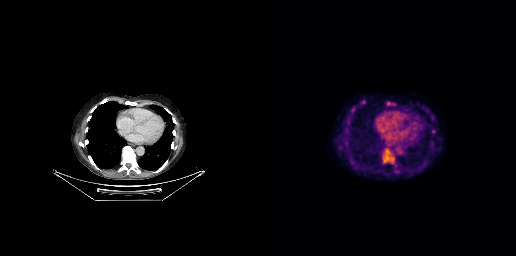
Coordinates are pixels of the whole 516×256 image, on the PET (right) panel. Small PSMA-avid focus (2 to 4 PET voxels across) near (center x, center y): (383, 159). Paired axial CT (left) and PSMA PET (right), 18F tracer. Acquired on GE Discovery 690.